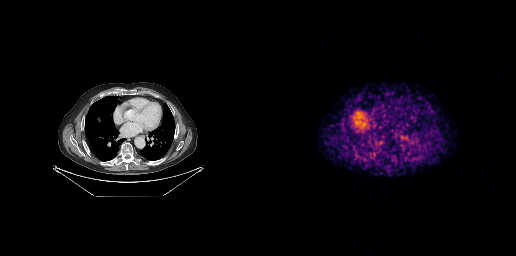
This slice has no annotated PSMA-avid lesion.